Technique: Left: CT. Right: PSMA PET, same axial level, 18F tracer. acquired on Siemens Biograph mCT Flow 20. slice 139 of 429.
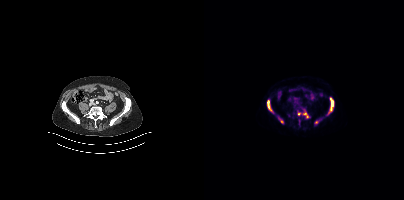
Findings: Coordinates are pixels of the whole 404×200 image, on the PET (right) panel. (showing 5 of 7 foci) PSMA-avid tumor lesion bounding boxes (x1, y1, x2, y2): x1=330 y1=98 x2=333 y2=111 | x1=267 y1=100 x2=272 y2=111. Small PSMA-avid foci (2 to 4 PET voxels across) near (center x, center y): (298, 113) | (282, 121) | (305, 113).